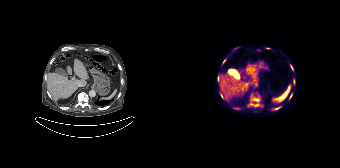
Coordinates are pixels of the whole 340×168 image, on the PET (right) panel. (showing 8 of 11 foci) PSMA-avid tumor lesion bounding boxes (x0,y0,x1,y1): [248,96,260,106] [290,64,293,70] [217,76,219,80] [220,93,223,98] [289,94,292,98] [275,107,280,109] [234,108,238,109] [223,59,225,63].